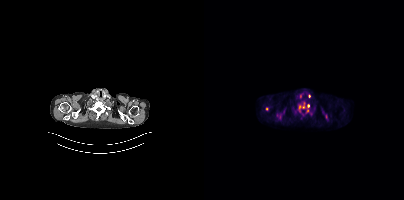
{"image_size":[404,200],"boxes_on":"pet_panel","coord_format":"x0,y0,x1,y1","partial":true,"lesion_bboxes":[[298,102,309,112],[276,110,284,119]],"small_foci_centers":[[267,108]],"modality":"PSMA PET/CT","view":"axial","tracer":"[18F]PSMA-1007"}